Technique: Two-panel axial: CT | PSMA PET, [18F]PSMA-1007 tracer. PET matrix 200×200, 4.1 mm in-plane voxel size.
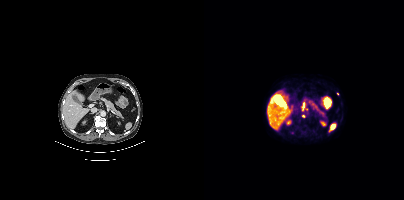
Findings: Coordinates are pixels of the whole 404×200 image, on the PET (right) panel. (showing 1 of 2 foci) Small PSMA-avid focus (2 to 4 PET voxels across) near (center x, center y): (303, 116).